Paired axial CT (left) and PSMA PET (right), [18F]PSMA-1007 tracer. Acquired on Siemens Biograph mCT Flow 20. Slice position z = -1473 mm. PET matrix 200×200, 4.1 mm in-plane voxel size.
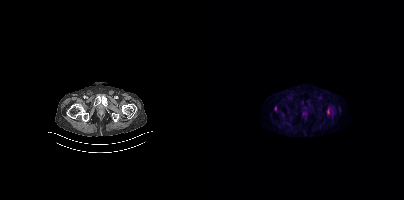
Coordinates are pixels of the whole 404×200 image, on the PET (right) panel. Small PSMA-avid foci (2 to 4 PET voxels across) near (center x, center y): (328, 111); (275, 108).